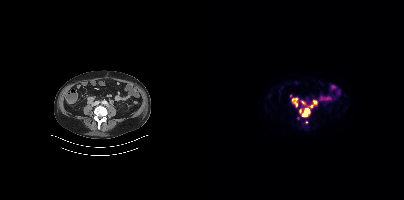
Coordinates are pixels of the whole 404×200 image, on the PET (right) panel. (showing 5 of 6 foci) PSMA-avid tumor lesion bounding boxes (x0,y0,x1,y1): [302,108,309,116]; [292,98,297,106]; [310,101,316,107]. Small PSMA-avid foci (2 to 4 PET voxels across) near (center x, center y): (303, 101); (306, 122).